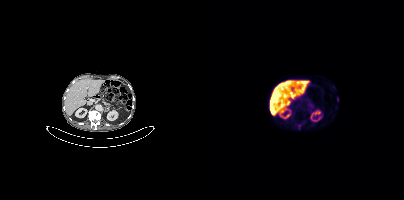
Coordinates are pixels of the whole 404×200 image, on the PET (right) panel. Small PSMA-avid focus (2 to 4 PET voxels across) near (center x, center y): (337, 99).